- Left: CT. Right: PSMA PET, same axial level, 18F tracer
- acquired on Siemens Biograph mCT Flow 20
- slice position z = -969 mm
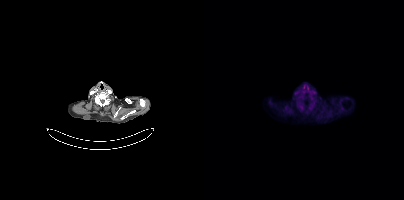
Findings: No PSMA-avid tumor lesions on this slice.